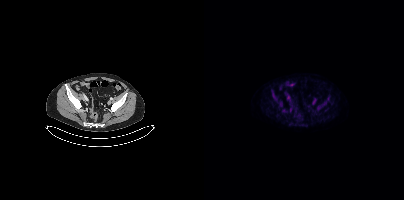
modality: PSMA PET/CT | tracer: [18F]PSMA-1007 | view: axial
No tumor lesions annotated on this slice.